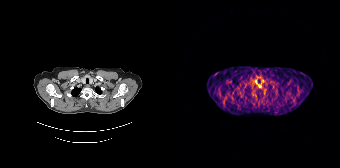
{"modality":"PSMA PET/CT","view":"axial","tracer":"[68Ga]Ga-PSMA-11","image_size":[340,168],"boxes_on":"pet_panel","coord_format":"x0,y0,x1,y1","psma_avid_lesions":false}